Technique: Left: CT. Right: PSMA PET, same axial level, 18F tracer. slice 239 of 448.
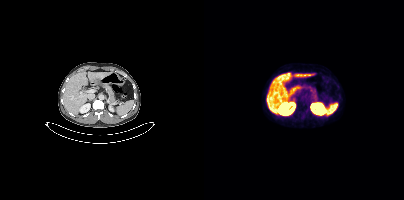
Findings: No tumor lesions annotated on this slice.